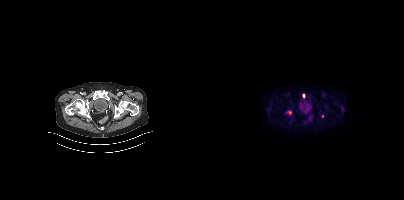
Technique: Left: CT. Right: PSMA PET, same axial level, 18F tracer.
Findings: Coordinates are pixels of the whole 404×200 image, on the PET (right) panel. Small PSMA-avid foci (2 to 4 PET voxels across) near (center x, center y): (289, 112), (303, 95), (322, 115).